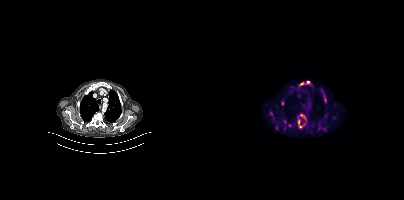
Technique: Paired axial CT (left) and PSMA PET (right), 18F-PSMA tracer.
Findings: Coordinates are pixels of the whole 404×200 image, on the PET (right) panel. (showing 6 of 10 foci) PSMA-avid tumor lesion bounding boxes (x0, y0)-(x1, y1): (297, 113)-(306, 128); (321, 89)-(326, 103); (300, 81)-(311, 85). Small PSMA-avid foci (2 to 4 PET voxels across) near (center x, center y): (282, 103); (276, 127); (271, 113).